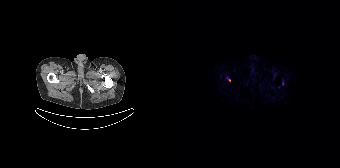
Findings: Coordinates are pixels of the whole 340×168 image, on the PET (right) panel. Small PSMA-avid foci (2 to 4 PET voxels across) near (center x, center y): (282, 83) / (229, 80).
- Paired axial CT (left) and PSMA PET (right), [18F]PSMA-1007 tracer
- acquired on Siemens Biograph 64-4R TruePoint
- slice position z = -1170 mm
- PET matrix 168×168, 4.1 mm in-plane voxel size